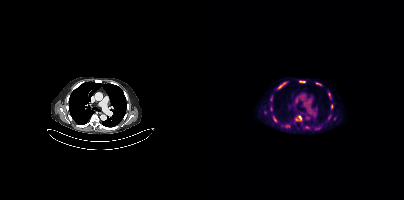
modality: PSMA PET/CT | tracer: 18F-PSMA | view: axial
Coordinates are pixels of the whole 404×200 image, on the PET (right) panel. (showing 8 of 11 foci) PSMA-avid tumor lesion bounding boxes (x1, y1, x2, y2): x1=277 y1=82 x2=286 y2=89 | x1=295 y1=115 x2=301 y2=120 | x1=299 y1=80 x2=305 y2=82 | x1=316 y1=82 x2=321 y2=85 | x1=273 y1=117 x2=276 y2=121 | x1=328 y1=93 x2=330 y2=97. Small PSMA-avid foci (2 to 4 PET voxels across) near (center x, center y): (331, 107) | (271, 108).